Two-panel axial: CT | PSMA PET, [18F]PSMA-1007 tracer. Acquired on Siemens Biograph mCT Flow 20.
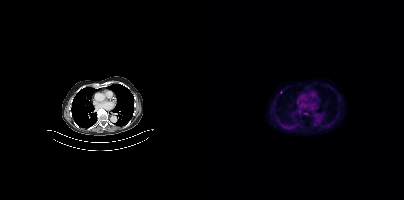
Coordinates are pixels of the whole 404×200 image, on the PET (right) panel. Small PSMA-avid focus (2 to 4 PET voxels across) near (center x, center y): (280, 92).